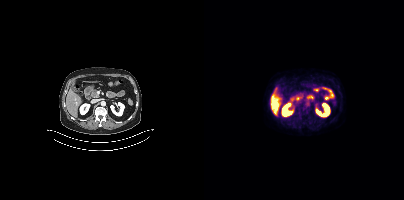
Two-panel axial: CT | PSMA PET, 18F-PSMA tracer. No PSMA-avid tumor lesions on this slice.